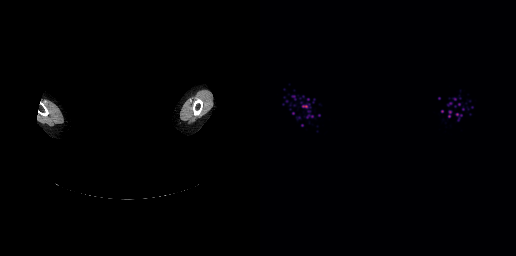
{"image_size":[516,256],"boxes_on":"pet_panel","coord_format":"x0,y0,x1,y1","psma_avid_lesions":false,"modality":"PSMA PET/CT","view":"axial","tracer":"[18F]PSMA-1007","redaction":"head region blacked out before release"}